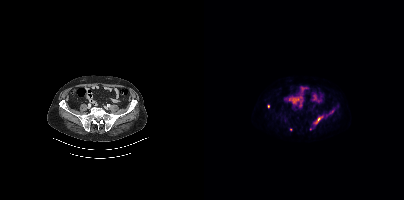
Technique: Two-panel axial: CT | PSMA PET, [18F]PSMA-1007 tracer. acquired on Siemens Biograph mCT Flow 20. PET matrix 200×200, 4.1 mm in-plane voxel size.
Findings: Coordinates are pixels of the whole 404×200 image, on the PET (right) panel. PSMA-avid tumor lesion bounding box (x1, y1, x2, y2): x1=316 y1=115 x2=323 y2=123. Small PSMA-avid foci (2 to 4 PET voxels across) near (center x, center y): (268, 106); (284, 120); (331, 112); (290, 129).